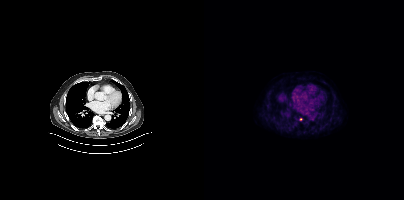
Left: CT. Right: PSMA PET, same axial level, [18F]PSMA-1007 tracer. PET matrix 200×200, 4.1 mm in-plane voxel size. Only PSMA-avid lesion pieces thinner than 2 PET voxels on this slice (not listed).